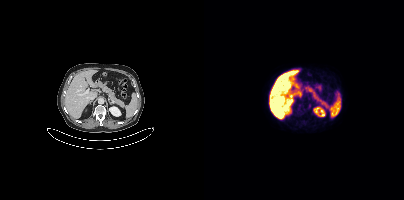
{"image_size":[404,200],"boxes_on":"pet_panel","coord_format":"x0,y0,x1,y1","lesion_bboxes":[[308,104,311,108]],"modality":"PSMA PET/CT","view":"axial","tracer":"18F"}